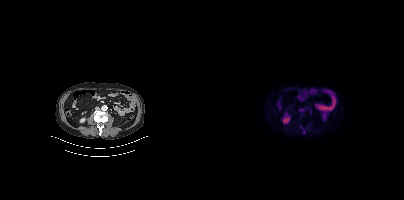
Coordinates are pixels of the whole 404×200 image, on the PET (right) panel. PSMA-avid tumor lesion bounding box (x0,y0,x1,y1): [300,126,308,134]. Small PSMA-avid focus (2 to 4 PET voxels across) near (center x, center y): (301, 110).
modality: PSMA PET/CT | tracer: 18F-PSMA | view: axial | PET matrix: 200×200